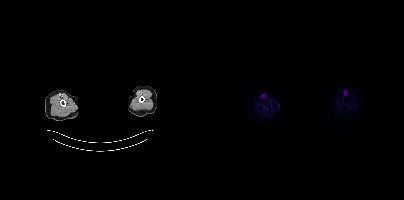
Findings: No PSMA-avid tumor lesions on this slice.
- Two-panel axial: CT | PSMA PET, [18F]PSMA-1007 tracer
- acquired on Siemens Biograph mCT Flow 20
- a rectangular block over the head has been blanked out for de-identification